modality: PSMA PET/CT | tracer: 18F | view: axial | PET matrix: 200×200
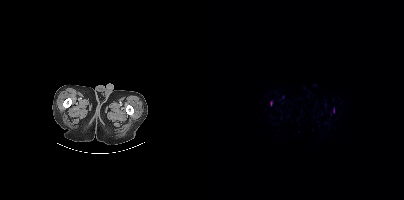
Coordinates are pixels of the whole 404×200 image, on the PET (right) panel. PSMA-avid tumor lesion bounding box (x1, y1, x2, y2): x1=333 y1=108 x2=334 y2=112. Small PSMA-avid focus (2 to 4 PET voxels across) near (center x, center y): (271, 104).